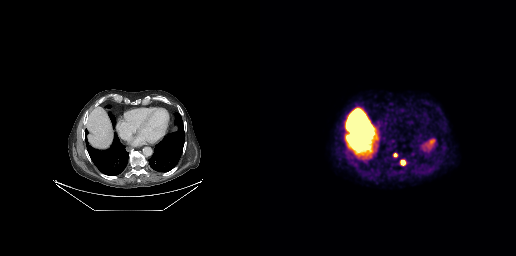
Coordinates are pixels of the whole 516×256 image, on the PET (right) panel. PSMA-avid tumor lesion bounding box (x0,y0,x1,y1): [401,160,405,165]. Small PSMA-avid focus (2 to 4 PET voxels across) near (center x, center y): (395, 154).